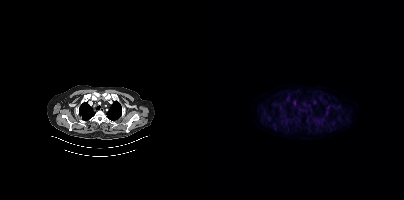
Technique: Left: CT. Right: PSMA PET, same axial level, 18F-PSMA tracer. PET matrix 200×200, 4.1 mm in-plane voxel size.
Findings: Only PSMA-avid lesion pieces thinner than 2 PET voxels on this slice (not listed).